Technique: Two-panel axial: CT | PSMA PET, 68Ga tracer. acquired on Siemens Biograph 64-4R TruePoint. slice position z = -294 mm. PET matrix 168×168, 4.1 mm in-plane voxel size.
Note: A rectangle over the head was blacked out to remove identifiable facial features.
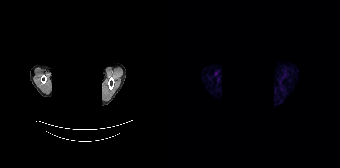
Findings: This slice has no annotated PSMA-avid lesion.